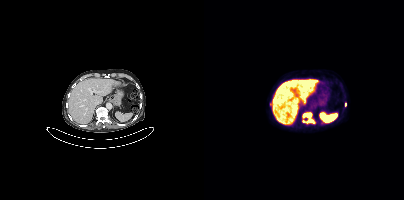
Technique: Paired axial CT (left) and PSMA PET (right), 18F-PSMA tracer. PET matrix 200×200, 4.1 mm in-plane voxel size.
Findings: Coordinates are pixels of the whole 404×200 image, on the PET (right) panel. (showing 3 of 4 foci) PSMA-avid tumor lesion bounding box (x0, y0)-(x1, y1): (302, 113)-(315, 123). Small PSMA-avid foci (2 to 4 PET voxels across) near (center x, center y): (271, 103); (345, 104).